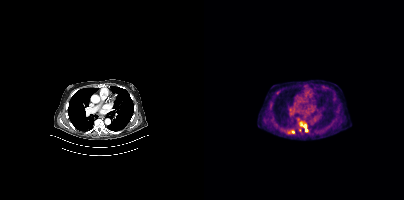
Coordinates are pixels of the whole 404×200 image, on the PET (right) panel. Small PSMA-avid foci (2 to 4 PET voxels across) near (center x, center y): (292, 131) | (306, 129) | (304, 125).